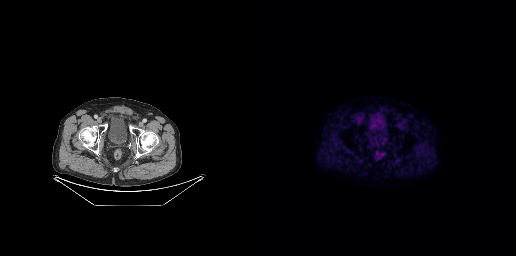
Findings: Negative for PSMA-avid disease on this slice.
- Two-panel axial: CT | PSMA PET, [18F]PSMA-1007 tracer